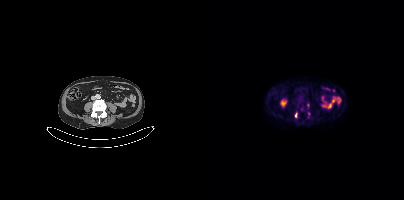
Findings: Coordinates are pixels of the whole 404×200 image, on the PET (right) panel. (showing 1 of 3 foci) PSMA-avid tumor lesion bounding box (x0, y0)-(x1, y1): (295, 113)-(297, 117).
- Paired axial CT (left) and PSMA PET (right), 18F tracer
- slice 161 of 415